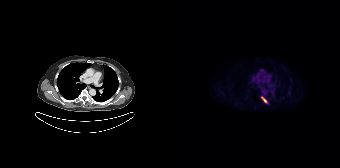
Coordinates are pixels of the whole 340×168 image, on the PET (right) panel. (showing 1 of 2 foci) PSMA-avid tumor lesion bounding box (x0,y0,x1,y1): [261,97,266,102].